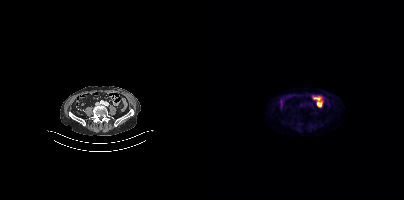
Negative for PSMA-avid disease on this slice.